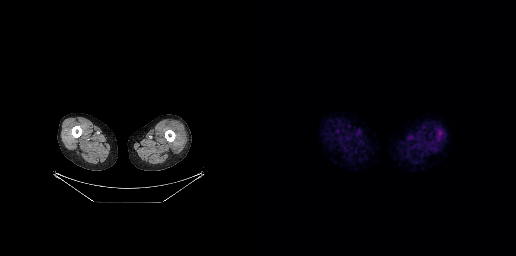
{"image_size":[516,256],"boxes_on":"pet_panel","coord_format":"x0,y0,x1,y1","psma_avid_lesions":false,"modality":"PSMA PET/CT","view":"axial","tracer":"[18F]PSMA-1007"}